A rectangle over the head was blacked out to remove identifiable facial features. Left: CT. Right: PSMA PET, same axial level, [18F]PSMA-1007 tracer. PET matrix 256×256, 2.7 mm in-plane voxel size.
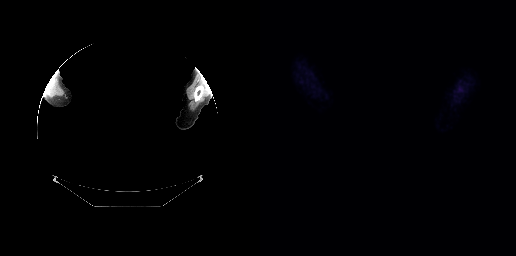
No tumor lesions annotated on this slice.